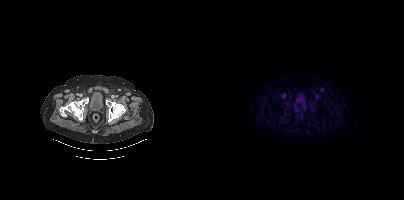
Coordinates are pixels of the whole 404×200 image, on the PET (right) panel. Small PSMA-avid focus (2 to 4 PET voxels across) near (center x, center y): (322, 89).